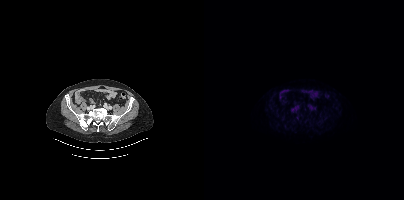
Findings: Negative for PSMA-avid disease on this slice.
Technique: Paired axial CT (left) and PSMA PET (right), 18F tracer. acquired on Siemens Biograph mCT Flow 20. PET matrix 200×200, 4.1 mm in-plane voxel size.